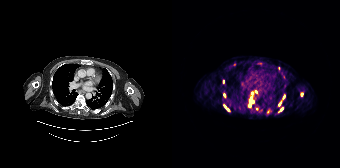
Paired axial CT (left) and PSMA PET (right), 68Ga tracer. Slice position z = -376 mm. PET matrix 168×168, 4.1 mm in-plane voxel size.
Coordinates are pixels of the whole 340×168 image, on the PET (right) panel. PSMA-avid tumor lesion bounding boxes (partial; 5 more foci not listed):
| # | x0 | y0 | x1 | y1 |
|---|---|---|---|---|
| 1 | 249 | 99 | 253 | 106 |
| 2 | 224 | 105 | 229 | 110 |
Small PSMA-avid foci (2 to 4 PET voxels across) near (center x, center y): (224, 95); (281, 109); (223, 81); (301, 93); (283, 96); (279, 104).